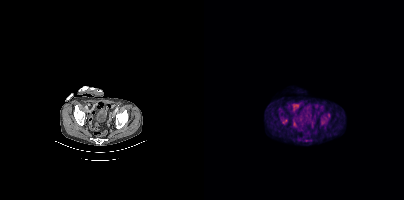
Coordinates are pixels of the whole 404×200 image, on the PET (right) panel. PSMA-avid tumor lesion bounding boxes (x0,y0,x1,y1): [320,116,325,120], [326,112,330,117], [283,119,287,123]. Small PSMA-avid focus (2 to 4 PET voxels across) near (center x, center y): (323, 123).